Paired axial CT (left) and PSMA PET (right), [18F]PSMA-1007 tracer.
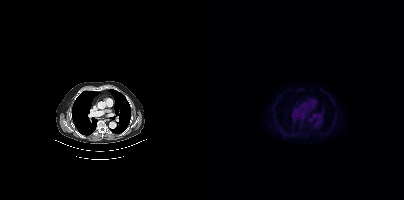
Coordinates are pixels of the whole 404×200 image, on the PET (right) panel. Small PSMA-avid focus (2 to 4 PET voxels across) near (center x, center y): (309, 120).